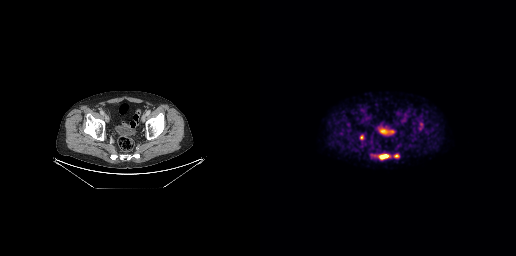
{"modality":"PSMA PET/CT","view":"axial","tracer":"18F","image_size":[516,256],"boxes_on":"pet_panel","coord_format":"x0,y0,x1,y1","lesion_bboxes":[[371,154,389,159],[419,123,423,129],[394,154,399,157]],"small_foci_centers":[[361,137]]}